- Paired axial CT (left) and PSMA PET (right), 18F-PSMA tracer
- acquired on Siemens Biograph mCT Flow 20
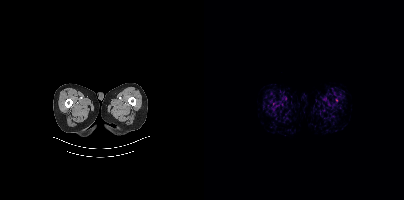
Findings: Negative for PSMA-avid disease on this slice.